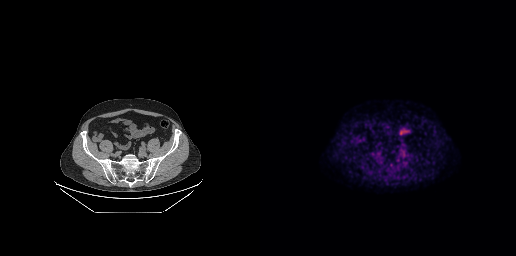
Coordinates are pixels of the whole 516×256 image, on the PET (right) panel. Small PSMA-avid focus (2 to 4 PET voxels across) near (center x, center y): (397, 160). Two-panel axial: CT | PSMA PET, [18F]PSMA-1007 tracer. Acquired on GE Discovery 690. Slice position z = -591 mm.